Technique: Left: CT. Right: PSMA PET, same axial level, [68Ga]Ga-PSMA-11 tracer. slice position z = -974 mm.
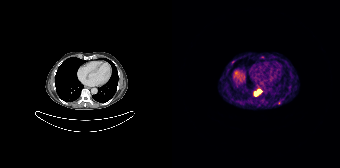
Findings: Coordinates are pixels of the whole 340×168 image, on the PET (right) panel. Small PSMA-avid foci (2 to 4 PET voxels across) near (center x, center y): (255, 93) / (259, 91) / (232, 61).